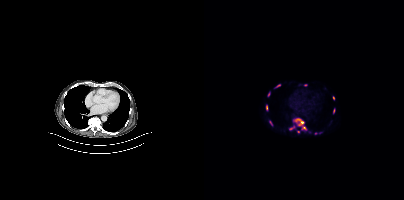
Coordinates are pixels of the whole 404×200 image, on the PET (right) panel. (showing 10 of 12 foci) PSMA-avid tumor lesion bounding boxes (x0,y0,x1,y1): [293,118,306,130], [290,125,295,130], [266,105,268,110], [333,109,335,113], [268,92,270,96]. Small PSMA-avid foci (2 to 4 PET voxels across) near (center x, center y): (333, 97), (298, 131), (305, 84), (278, 85), (270, 122).